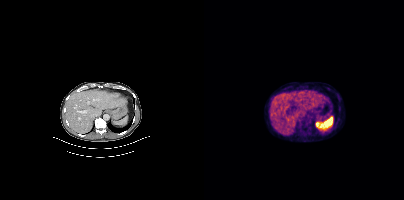
Coordinates are pixels of the whole 404×200 image, on the PET (right) panel. PSMA-avid tumor lesion bounding box (x0, y0)-(x1, y1): (299, 117)-(310, 126).